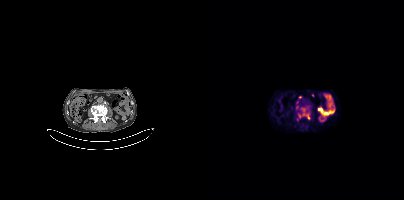
Coordinates are pixels of the whole 404×200 image, on the PET (right) panel. PSMA-avid tumor lesion bounding box (x0, y0)-(x1, y1): (298, 108)-(310, 119). Small PSMA-avid focus (2 to 4 PET voxels across) near (center x, center y): (296, 107).